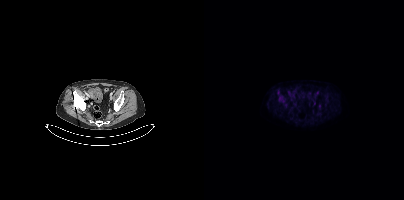
Findings: Coordinates are pixels of the whole 404×200 image, on the PET (right) panel. Small PSMA-avid foci (2 to 4 PET voxels across) near (center x, center y): (319, 105); (314, 103).
Technique: Two-panel axial: CT | PSMA PET, [18F]PSMA-1007 tracer. acquired on Siemens Biograph mCT Flow 20.